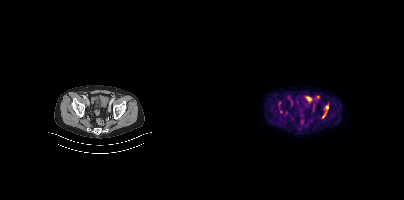
Paired axial CT (left) and PSMA PET (right), [18F]PSMA-1007 tracer. Coordinates are pixels of the whole 404×200 image, on the PET (right) panel. PSMA-avid tumor lesion bounding box (x0, y0)-(x1, y1): (326, 103)-(328, 109). Small PSMA-avid focus (2 to 4 PET voxels across) near (center x, center y): (323, 115).